Technique: Paired axial CT (left) and PSMA PET (right), 18F tracer. slice 189 of 299.
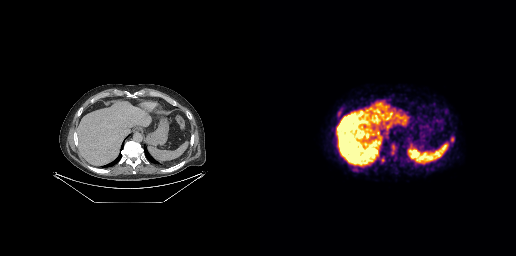
Findings: Coordinates are pixels of the whole 516×256 image, on the PET (right) panel. (showing 1 of 3 foci) PSMA-avid tumor lesion bounding box (x0, y0)-(x1, y1): (450, 136)-(454, 142).